Two-panel axial: CT | PSMA PET, 18F tracer. Slice 37 of 377.
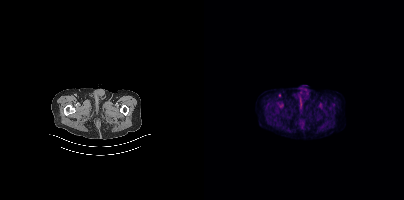
No tumor lesions annotated on this slice.